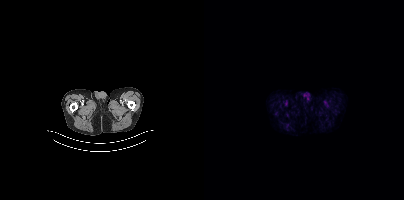
This slice has no annotated PSMA-avid lesion. Paired axial CT (left) and PSMA PET (right), [18F]PSMA-1007 tracer. Acquired on Siemens Biograph mCT Flow 20. PET matrix 200×200, 4.1 mm in-plane voxel size.